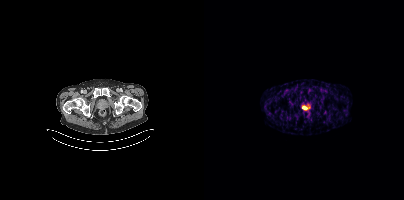
Coordinates are pixels of the whole 404×200 image, on the PET (right) panel. PSMA-avid tumor lesion bounding box (x0,y0,x1,y1): [302,107,307,109].
modality: PSMA PET/CT | tracer: 68Ga | view: axial